Technique: Left: CT. Right: PSMA PET, same axial level, 18F tracer. acquired on Siemens Biograph mCT Flow 20. slice 260 of 442.
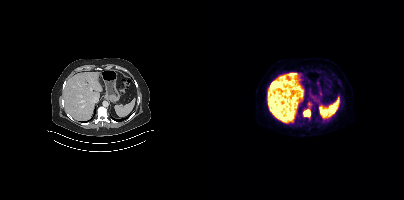
Findings: Coordinates are pixels of the whole 404×200 image, on the PET (right) panel. PSMA-avid tumor lesion bounding box (x0,y0,x1,y1): [303,109,310,117].